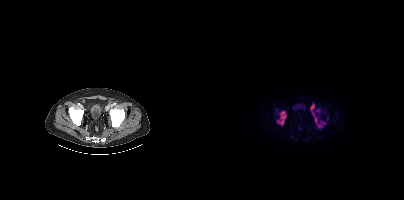
{"image_size":[404,200],"boxes_on":"pet_panel","coord_format":"x0,y0,x1,y1","lesion_bboxes":[[277,111,285,124],[314,114,325,127]],"small_foci_centers":[[317,110]],"modality":"PSMA PET/CT","view":"axial","tracer":"18F-PSMA"}